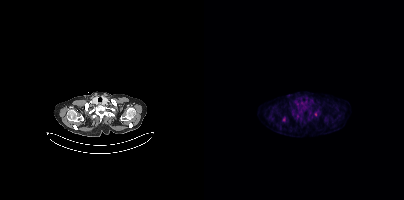
Two-panel axial: CT | PSMA PET, 18F-PSMA tracer. Slice position z = -982 mm. PET matrix 200×200, 4.1 mm in-plane voxel size. Coordinates are pixels of the whole 404×200 image, on the PET (right) panel. Small PSMA-avid foci (2 to 4 PET voxels across) near (center x, center y): (315, 114), (297, 116), (297, 103).